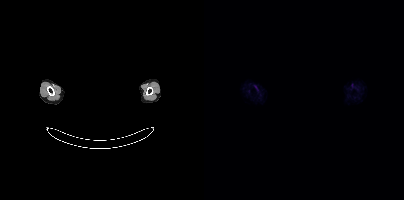
Left: CT. Right: PSMA PET, same axial level, 18F-PSMA tracer. Slice position z = -1024 mm. The face region was removed for patient privacy by blanking a rectangle over the head. No PSMA-avid tumor lesions on this slice.